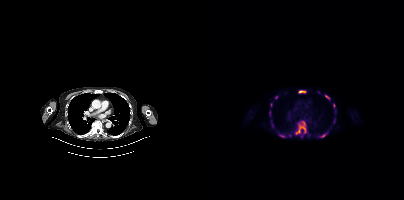
{"image_size":[404,200],"boxes_on":"pet_panel","coord_format":"x0,y0,x1,y1","partial":true,"lesion_bboxes":[[294,121,307,134],[279,134,285,137],[298,90,305,93],[319,134,325,137],[325,95,329,99],[271,120,273,125]],"small_foci_centers":[[276,97],[301,136],[334,105],[271,104],[269,114],[290,135]],"modality":"PSMA PET/CT","view":"axial","tracer":"18F"}